Two-panel axial: CT | PSMA PET, 18F-PSMA tracer. PET matrix 200×200, 4.1 mm in-plane voxel size.
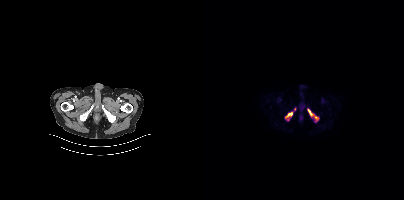
Coordinates are pixels of the whole 404×200 image, on the PET (right) panel. PSMA-avid tumor lesion bounding boxes (x1, y1, x2, y2): x1=308 y1=109 x2=318 y2=121 / x1=285 y1=111 x2=292 y2=120. Small PSMA-avid focus (2 to 4 PET voxels across) near (center x, center y): (294, 109).